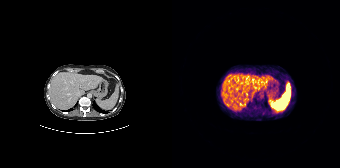
Negative for PSMA-avid disease on this slice.